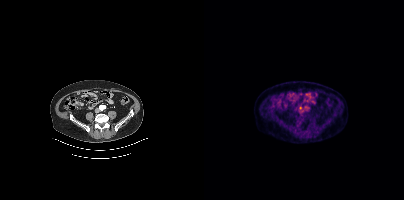
Coordinates are pixels of the whole 404×200 image, on the PET (right) panel. Small PSMA-avid focus (2 to 4 PET voxels across) near (center x, center y): (300, 107). Paired axial CT (left) and PSMA PET (right), [18F]PSMA-1007 tracer.